modality: PSMA PET/CT | tracer: [18F]PSMA-1007 | view: axial
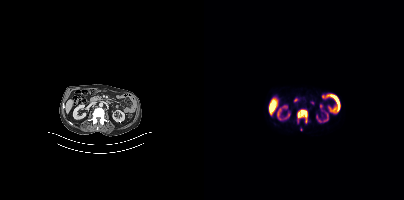
Coordinates are pixels of the whole 404×200 image, on the PET (right) panel. PSMA-avid tumor lesion bounding box (x0,y0,x1,y1): [297,109,307,122].